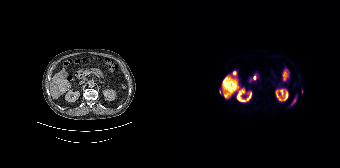
{"image_size":[340,168],"boxes_on":"pet_panel","coord_format":"x0,y0,x1,y1","partial":true,"lesion_bboxes":[],"small_foci_centers":[[220,91]],"modality":"PSMA PET/CT","view":"axial","tracer":"18F-PSMA"}